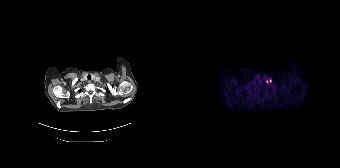
modality: PSMA PET/CT | tracer: 68Ga-PSMA | view: axial | PET matrix: 168×168
Coordinates are pixels of the whole 340×168 image, on the PET (right) panel. Small PSMA-avid foci (2 to 4 PET voxels across) near (center x, center y): (270, 80) | (266, 81).